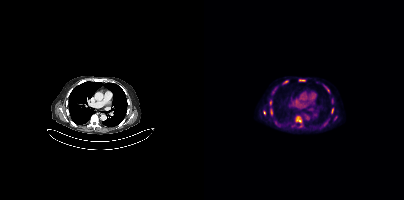
Coordinates are pixels of the whole 404×200 image, on the PET (right) panel. (showing 9 of 11 foci) PSMA-avid tumor lesion bounding boxes (x0,y0,x1,y1): [296,117,300,121], [270,109,272,114], [299,79,305,81], [283,80,288,83], [270,100,271,105], [331,108,333,113]. Small PSMA-avid foci (2 to 4 PET voxels across) near (center x, center y): (264, 112), (301, 126), (328, 91).